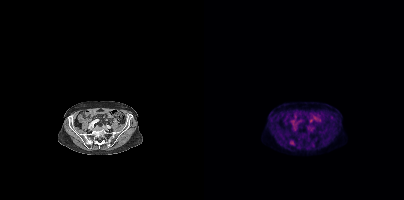
modality: PSMA PET/CT | tracer: 18F | view: axial | PET matrix: 200×200
Coordinates are pixels of the whole 404×200 image, on the PET (right) panel. Small PSMA-avid foci (2 to 4 PET voxels across) near (center x, center y): (291, 144), (331, 117).